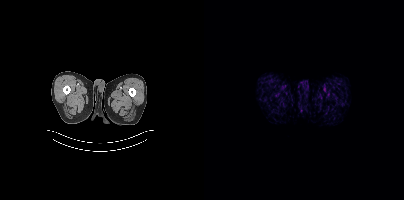
{"modality":"PSMA PET/CT","view":"axial","tracer":"68Ga","image_size":[404,200],"boxes_on":"pet_panel","coord_format":"x0,y0,x1,y1","psma_avid_lesions":false}